Technique: Paired axial CT (left) and PSMA PET (right), 68Ga tracer.
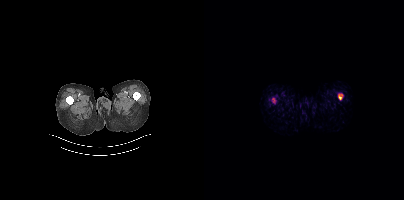
Findings: No PSMA-avid tumor lesions on this slice.